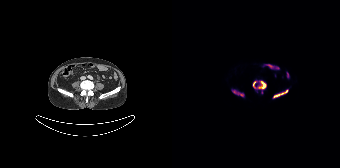
Coordinates are pixels of the whole 340×168 image, on the PET (right) panel. (showing 3 of 4 foci) PSMA-avid tumor lesion bounding boxes (x0,y0,x1,y1): [252,80,266,93] [273,89,288,98] [238,92,243,96].
modality: PSMA PET/CT | tracer: 18F | view: axial | PET matrix: 168×168